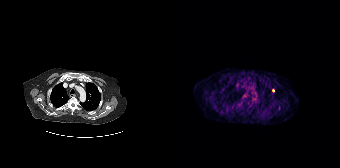
{"modality":"PSMA PET/CT","view":"axial","tracer":"68Ga","image_size":[340,168],"boxes_on":"pet_panel","coord_format":"x0,y0,x1,y1","partial":true,"lesion_bboxes":[]}